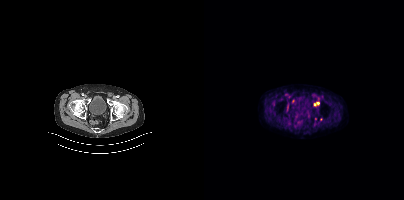
{"modality":"PSMA PET/CT","view":"axial","tracer":"[18F]PSMA-1007","image_size":[404,200],"boxes_on":"pet_panel","coord_format":"x0,y0,x1,y1","partial":true,"lesion_bboxes":[],"small_foci_centers":[[318,103],[321,119],[314,104],[315,118]]}